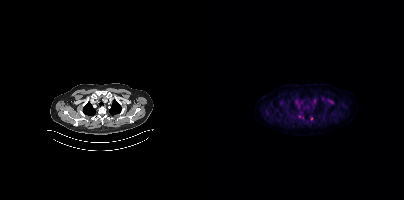
{"modality":"PSMA PET/CT","view":"axial","tracer":"[18F]PSMA-1007","image_size":[404,200],"boxes_on":"pet_panel","coord_format":"x0,y0,x1,y1","lesion_bboxes":[],"small_foci_centers":[[299,116],[311,118]]}